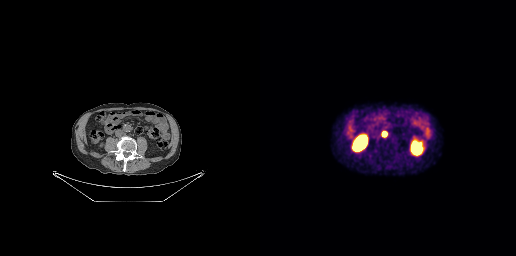
Technique: Paired axial CT (left) and PSMA PET (right), 68Ga-PSMA tracer. slice 90 of 227.
Findings: Coordinates are pixels of the whole 516×256 image, on the PET (right) panel. PSMA-avid tumor lesion bounding box (x0, y0)-(x1, y1): (382, 132)-(386, 136).